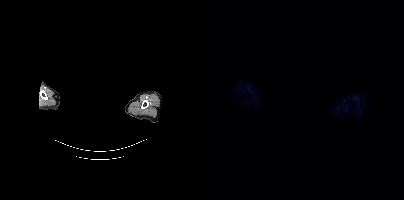
Facial anatomy redacted by setting a rectangular region of the head to black.
This slice has no annotated PSMA-avid lesion.